Paired axial CT (left) and PSMA PET (right), 18F tracer. Slice 94 of 427. PET matrix 200×200, 4.1 mm in-plane voxel size.
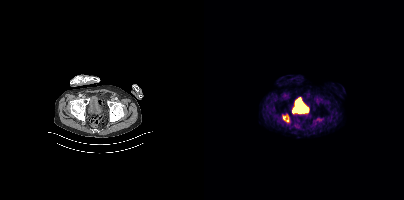
Coordinates are pixels of the whole 404×200 image, on the PET (right) panel. PSMA-avid tumor lesion bounding boxes (x1, y1, x2, y2): x1=283 y1=115 x2=288 y2=121 | x1=317 y1=118 x2=321 y2=121.